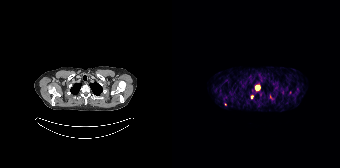
modality: PSMA PET/CT | tracer: [68Ga]Ga-PSMA-11 | view: axial
Coordinates are pixels of the whole 340×168 image, on the PET (right) panel. (showing 3 of 5 foci) PSMA-avid tumor lesion bounding box (x0,y0,x1,y1): [255,85,260,90]. Small PSMA-avid foci (2 to 4 PET voxels across) near (center x, center y): (252, 97); (270, 96).